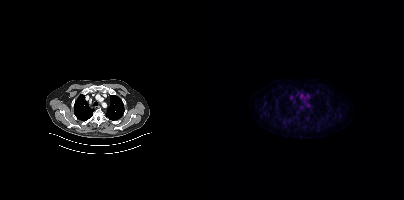
- Left: CT. Right: PSMA PET, same axial level, 18F tracer
- slice 360 of 466
- PET matrix 200×200, 4.1 mm in-plane voxel size
Findings: No tumor lesions annotated on this slice.